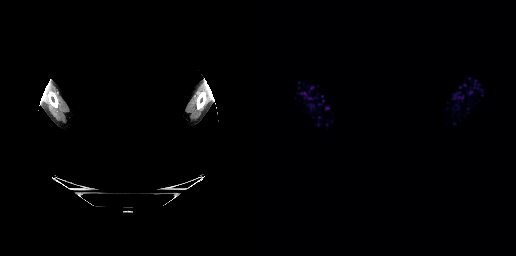
{"modality":"PSMA PET/CT","view":"axial","tracer":"[68Ga]Ga-PSMA-11","image_size":[516,256],"boxes_on":"pet_panel","coord_format":"x0,y0,x1,y1","de-identification":"face masked with black rectangle","psma_avid_lesions":false}